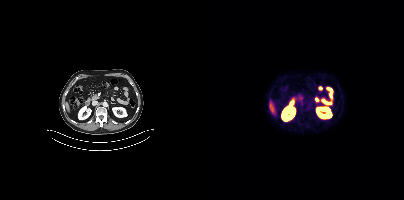
This slice has no annotated PSMA-avid lesion. Two-panel axial: CT | PSMA PET, [68Ga]Ga-PSMA-11 tracer. Acquired on Siemens Biograph mCT Flow 20. Slice position z = -1460 mm. PET matrix 200×200, 4.1 mm in-plane voxel size.